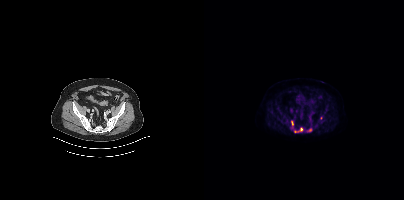
Two-panel axial: CT | PSMA PET, 18F-PSMA tracer. Acquired on Siemens Biograph mCT Flow 20.
Coordinates are pixels of the whole 404×200 image, on the PET (right) panel. PSMA-avid tumor lesion bounding boxes (partial; 1 more focus not listed):
| # | x0 | y0 | x1 | y1 |
|---|---|---|---|---|
| 1 | 294 | 127 | 302 | 132 |
| 2 | 306 | 128 | 312 | 132 |
| 3 | 291 | 121 | 293 | 125 |